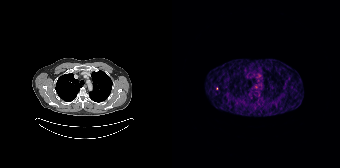
modality: PSMA PET/CT | tracer: [68Ga]Ga-PSMA-11 | view: axial
Only PSMA-avid lesion pieces thinner than 2 PET voxels on this slice (not listed).